Technique: Paired axial CT (left) and PSMA PET (right), [18F]PSMA-1007 tracer. slice position z = -758 mm.
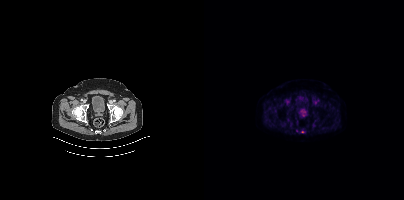
Findings: Coordinates are pixels of the whole 404×200 image, on the PET (right) panel. Small PSMA-avid focus (2 to 4 PET voxels across) near (center x, center y): (302, 131).